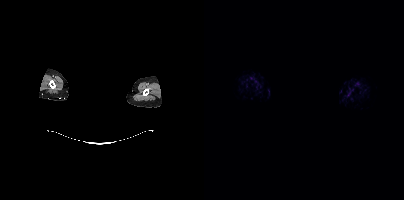
{"modality":"PSMA PET/CT","view":"axial","tracer":"18F-PSMA","image_size":[404,200],"boxes_on":"pet_panel","coord_format":"x0,y0,x1,y1","redaction":"face masked with black rectangle","psma_avid_lesions":false}